modality: PSMA PET/CT | tracer: [68Ga]Ga-PSMA-11 | view: axial | PET matrix: 168×168
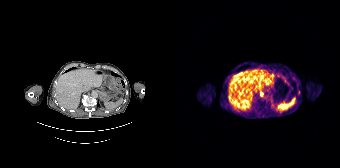
Coordinates are pixels of the whole 340×168 image, on the PET (right) panel. Small PSMA-avid focus (2 to 4 PET voxels across) near (center x, center y): (261, 94).